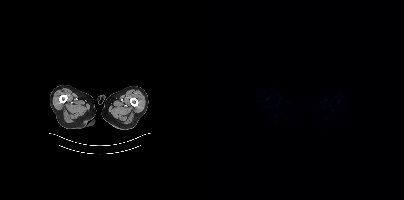
Findings: No PSMA-avid tumor lesions on this slice.
- Paired axial CT (left) and PSMA PET (right), 18F tracer
- slice 9 of 395